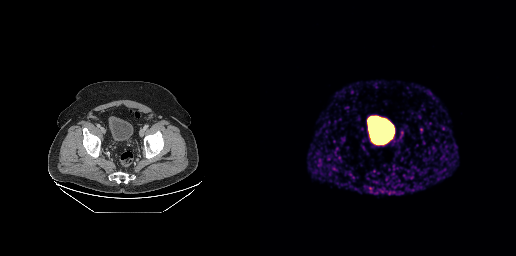
- Two-panel axial: CT | PSMA PET, 68Ga tracer
- PET matrix 256×256, 2.7 mm in-plane voxel size
Findings: Only PSMA-avid lesion pieces thinner than 2 PET voxels on this slice (not listed).